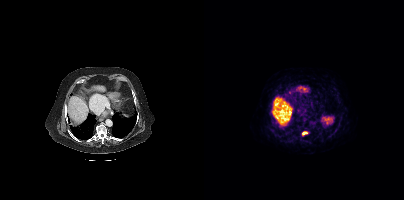
{"modality":"PSMA PET/CT","view":"axial","tracer":"68Ga-PSMA","image_size":[404,200],"boxes_on":"pet_panel","coord_format":"x0,y0,x1,y1","lesion_bboxes":[[302,131,307,135]]}